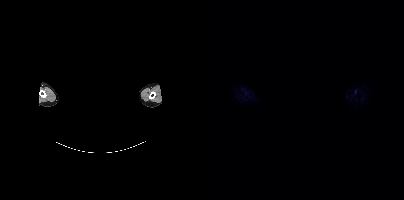
Technique: Two-panel axial: CT | PSMA PET, [18F]PSMA-1007 tracer. acquired on Siemens Biograph mCT Flow 20. slice position z = -885 mm.
Note: The face region was removed for patient privacy by blanking a rectangle over the head.
Findings: Negative for PSMA-avid disease on this slice.